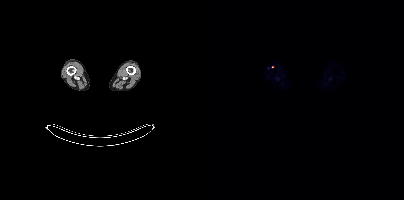
Coordinates are pixels of the whole 404×200 image, on the PET (right) panel. Small PSMA-avid focus (2 to 4 PET voxels across) near (center x, center y): (272, 66).